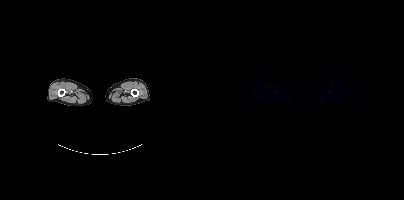
Two-panel axial: CT | PSMA PET, 18F-PSMA tracer. Slice 11 of 508. This slice has no annotated PSMA-avid lesion.